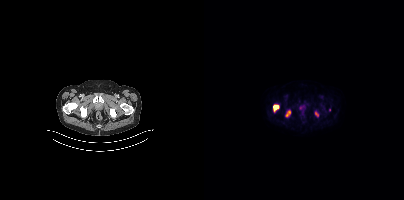
- Left: CT. Right: PSMA PET, same axial level, [18F]PSMA-1007 tracer
- slice position z = -764 mm
- PET matrix 200×200, 4.1 mm in-plane voxel size
Findings: Coordinates are pixels of the whole 404×200 image, on the PET (right) panel. (showing 3 of 4 foci) PSMA-avid tumor lesion bounding boxes (x1, y1, x2, y2): x1=273 y1=104 x2=279 y2=111 | x1=286 y1=111 x2=290 y2=116 | x1=315 y1=112 x2=318 y2=116.